Left: CT. Right: PSMA PET, same axial level, 18F tracer. Acquired on Siemens Biograph mCT Flow 20.
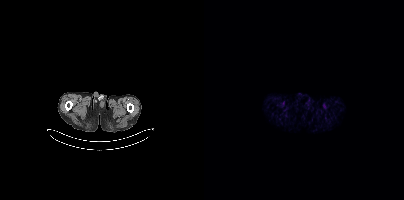
No PSMA-avid tumor lesions on this slice.